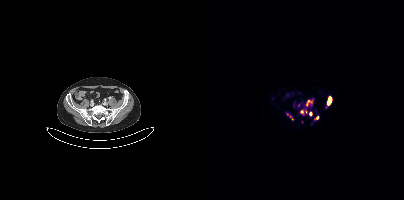
{"image_size":[404,200],"boxes_on":"pet_panel","coord_format":"x0,y0,x1,y1","partial":true,"lesion_bboxes":[[305,100,312,106],[327,97,331,104],[287,113,293,119]],"small_foci_centers":[[301,111],[316,117],[310,113],[298,104]],"modality":"PSMA PET/CT","view":"axial","tracer":"[68Ga]Ga-PSMA-11"}